Left: CT. Right: PSMA PET, same axial level, 18F-PSMA tracer. Slice position z = -980 mm.
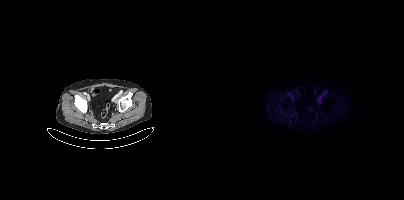
Negative for PSMA-avid disease on this slice.